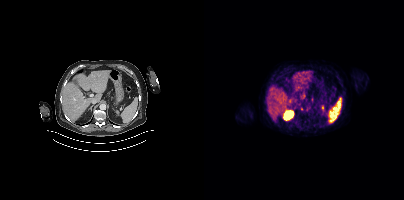
{"modality":"PSMA PET/CT","view":"axial","tracer":"[68Ga]Ga-PSMA-11","image_size":[404,200],"boxes_on":"pet_panel","coord_format":"x0,y0,x1,y1","partial":true,"lesion_bboxes":[]}